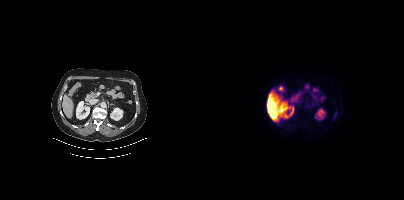
No PSMA-avid tumor lesions on this slice.